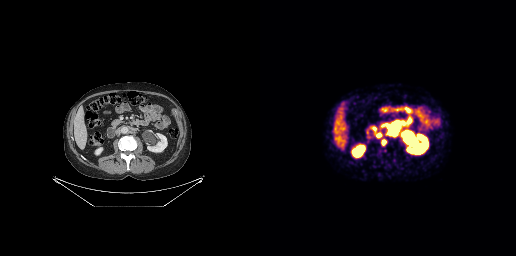
Coordinates are pixels of the whole 516×256 image, on the PET (right) panel. PSMA-avid tumor lesion bounding boxes (x1, y1, x2, y2): x1=388 y1=126 x2=398 y2=136 | x1=381 y1=139 x2=386 y2=145 | x1=376 y1=133 x2=381 y2=137.